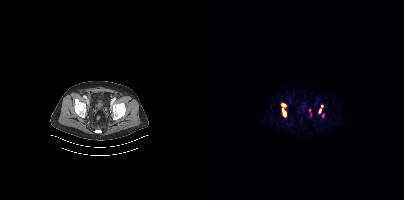
Findings: Coordinates are pixels of the whole 404×200 image, on the PET (right) panel. PSMA-avid tumor lesion bounding boxes (x1, y1, x2, y2): x1=281 y1=103 x2=286 y2=117 / x1=318 y1=108 x2=321 y2=113. Small PSMA-avid foci (2 to 4 PET voxels across) near (center x, center y): (322, 106) / (309, 109) / (322, 115).
Technique: Left: CT. Right: PSMA PET, same axial level, 18F tracer. acquired on Siemens Biograph mCT Flow 20. slice position z = -1565 mm.